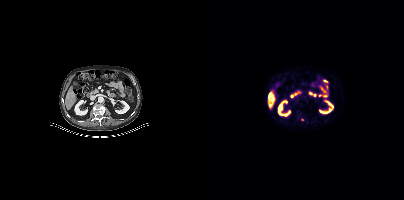
Left: CT. Right: PSMA PET, same axial level, 18F-PSMA tracer. Acquired on Siemens Biograph mCT Flow 20. PET matrix 200×200, 4.1 mm in-plane voxel size. Coordinates are pixels of the whole 404×200 image, on the PET (right) panel. Small PSMA-avid focus (2 to 4 PET voxels across) near (center x, center y): (302, 119).